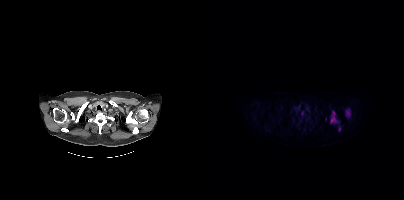
Two-panel axial: CT | PSMA PET, [18F]PSMA-1007 tracer. Slice position z = -888 mm. PET matrix 200×200, 4.1 mm in-plane voxel size.
Coordinates are pixels of the whole 404×200 image, on the PET (right) panel. PSMA-avid tumor lesion bounding boxes (partial; 1 more focus not listed):
| # | x0 | y0 | x1 | y1 |
|---|---|---|---|---|
| 1 | 346 | 110 | 350 | 116 |
| 2 | 331 | 119 | 336 | 122 |
| 3 | 338 | 126 | 340 | 130 |
Small PSMA-avid focus (2 to 4 PET voxels across) near (center x, center y): (302, 113).